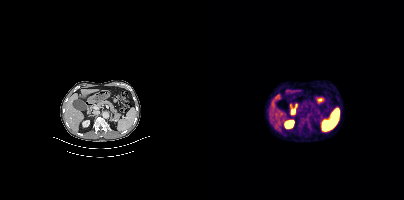
- Two-panel axial: CT | PSMA PET, [18F]PSMA-1007 tracer
- PET matrix 200×200, 4.1 mm in-plane voxel size
Findings: Coordinates are pixels of the whole 404×200 image, on the PET (right) panel. PSMA-avid tumor lesion bounding box (x0, y0)-(x1, y1): (299, 117)-(312, 128).